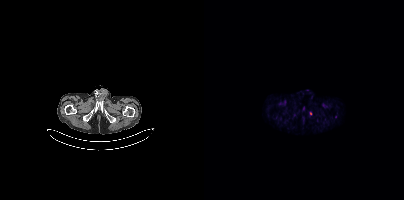
{"modality":"PSMA PET/CT","view":"axial","tracer":"18F-PSMA","image_size":[404,200],"boxes_on":"pet_panel","coord_format":"x0,y0,x1,y1","partial":true,"lesion_bboxes":[],"small_foci_centers":[[310,113]]}